modality: PSMA PET/CT | tracer: 68Ga | view: axial
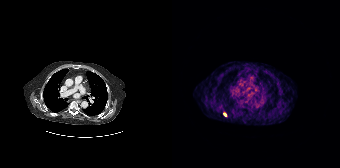
Coordinates are pixels of the whole 340×168 image, on the PET (right) panel. Small PSMA-avid focus (2 to 4 PET voxels across) near (center x, center y): (225, 114).